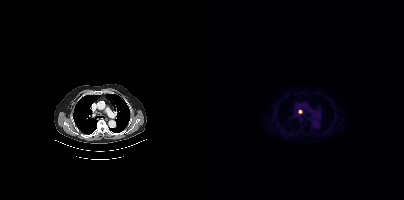
{"modality":"PSMA PET/CT","view":"axial","tracer":"18F-PSMA","image_size":[404,200],"boxes_on":"pet_panel","coord_format":"x0,y0,x1,y1","lesion_bboxes":[[298,110,302,113]]}